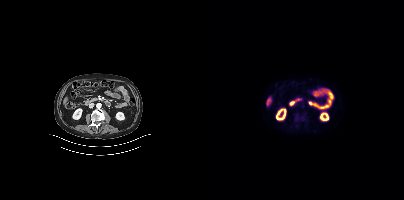
Findings: No PSMA-avid tumor lesions on this slice.
Technique: Paired axial CT (left) and PSMA PET (right), [18F]PSMA-1007 tracer. slice 188 of 423. PET matrix 200×200, 4.1 mm in-plane voxel size.